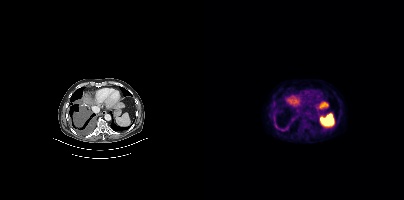
Technique: Paired axial CT (left) and PSMA PET (right), 18F-PSMA tracer. acquired on Siemens Biograph mCT Flow 20. PET matrix 200×200, 4.1 mm in-plane voxel size.
Findings: Coordinates are pixels of the whole 404×200 image, on the PET (right) panel. PSMA-avid tumor lesion bounding boxes (x0, y0)-(x1, y1): (274, 125)-(288, 131) / (291, 117)-(294, 121). Small PSMA-avid focus (2 to 4 PET voxels across) near (center x, center y): (274, 118).